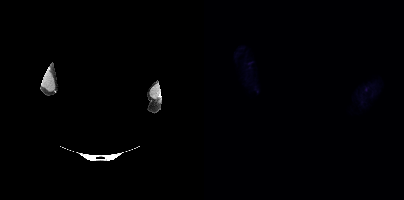
Face de-identified by blanking a block of the head. Paired axial CT (left) and PSMA PET (right), 18F-PSMA tracer. PET matrix 200×200, 4.1 mm in-plane voxel size. Negative for PSMA-avid disease on this slice.